- Paired axial CT (left) and PSMA PET (right), 18F-PSMA tracer
- slice 63 of 421
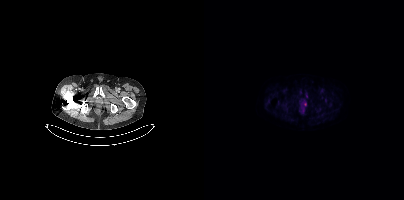
Findings: Coordinates are pixels of the whole 404×200 image, on the PET (right) panel. Small PSMA-avid focus (2 to 4 PET voxels across) near (center x, center y): (305, 104).